modality: PSMA PET/CT | tracer: [68Ga]Ga-PSMA-11 | view: axial
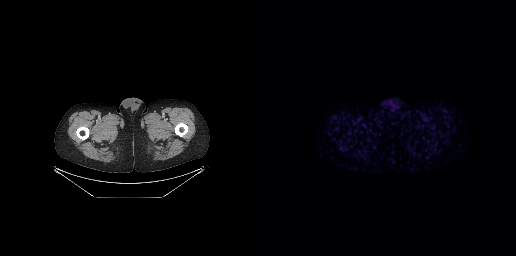
Negative for PSMA-avid disease on this slice.